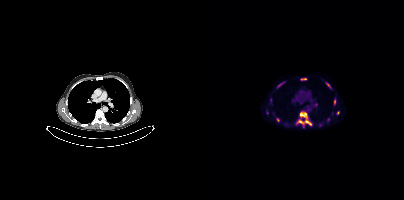
Paired axial CT (left) and PSMA PET (right), [18F]PSMA-1007 tracer. Slice 271 of 403.
Coordinates are pixels of the whole 404×200 image, on the PET (right) panel. PSMA-avid tumor lesion bounding boxes (partial; 2 more foci not listed):
| # | x0 | y0 | x1 | y1 |
|---|---|---|---|---|
| 1 | 296 | 111 | 312 | 127 |
| 2 | 301 | 78 | 306 | 80 |
| 3 | 281 | 81 | 285 | 85 |
| 4 | 334 | 99 | 335 | 104 |
Small PSMA-avid foci (2 to 4 PET voxels across) near (center x, center y): (277, 119); (338, 112); (267, 112); (328, 119).